Two-panel axial: CT | PSMA PET, 68Ga tracer.
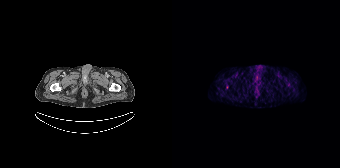
Only PSMA-avid lesion pieces thinner than 2 PET voxels on this slice (not listed).